Left: CT. Right: PSMA PET, same axial level, 68Ga-PSMA tracer. Acquired on Siemens Biograph mCT Flow 20. Slice position z = 329 mm.
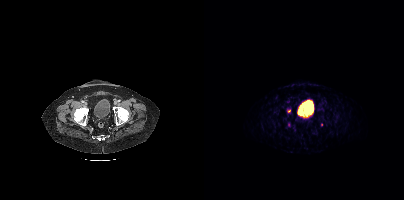
Coordinates are pixels of the whole 404×200 image, on the PET (right) panel. (showing 1 of 2 foci) Small PSMA-avid focus (2 to 4 PET voxels across) near (center x, center y): (288, 111).